Any black rectangle over the head is a privacy mask, not anatomy.
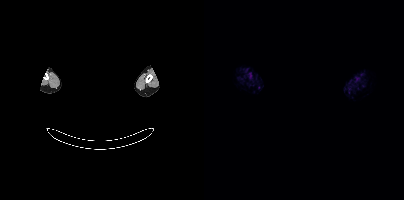
This slice has no annotated PSMA-avid lesion.